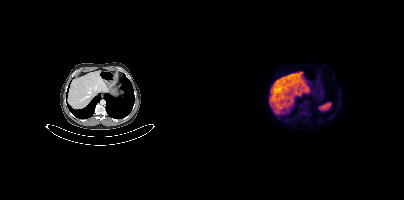
No PSMA-avid tumor lesions on this slice.